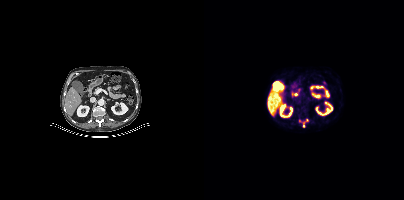
Technique: Two-panel axial: CT | PSMA PET, [18F]PSMA-1007 tracer. acquired on Siemens Biograph mCT Flow 20. slice 652 of 963.
Findings: Coordinates are pixels of the whole 404×200 image, on the PET (right) panel. PSMA-avid tumor lesion bounding box (x0,y0,x1,y1): [303,122,304,127]. Small PSMA-avid foci (2 to 4 PET voxels across) near (center x, center y): (307, 120), (299, 120).